Technique: Left: CT. Right: PSMA PET, same axial level, 18F-PSMA tracer. slice position z = -472 mm.
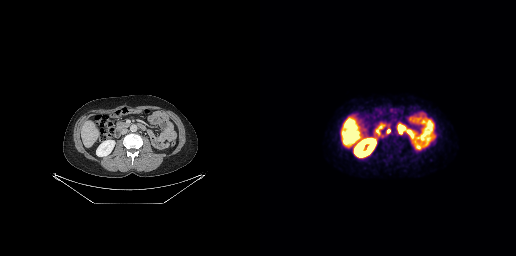
Findings: Coordinates are pixels of the whole 516×256 image, on the PET (right) panel. PSMA-avid tumor lesion bounding boxes (x0,y0,x1,y1): [397,128,402,134]; [387,129,390,133]. Small PSMA-avid focus (2 to 4 PET voxels across) near (center x, center y): (381, 135).